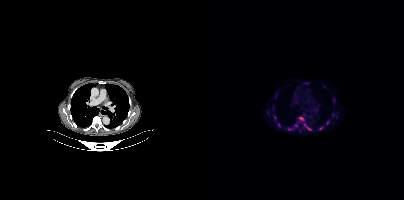
Technique: Two-panel axial: CT | PSMA PET, 18F-PSMA tracer. slice position z = 362 mm. PET matrix 200×200, 4.1 mm in-plane voxel size.
Findings: Coordinates are pixels of the whole 404×200 image, on the PET (right) panel. (showing 10 of 11 foci) PSMA-avid tumor lesion bounding boxes (x0,y0,x1,y1): [298,117,304,120], [304,124,311,130], [288,128,292,130], [273,115,275,119]. Small PSMA-avid foci (2 to 4 PET voxels across) near (center x, center y): (320, 128), (268, 112), (296, 125), (273, 108), (278, 125), (327, 123).